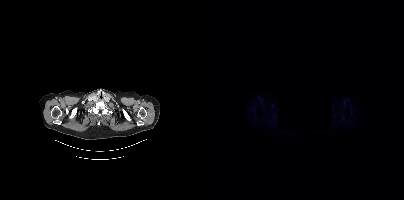
Left: CT. Right: PSMA PET, same axial level, [18F]PSMA-1007 tracer. Slice position z = -394 mm. Part of this slice was blanked for de-identification. No PSMA-avid tumor lesions on this slice.